Paired axial CT (left) and PSMA PET (right), 18F-PSMA tracer. Acquired on Siemens Biograph mCT Flow 20. Slice position z = -1416 mm. PET matrix 200×200, 4.1 mm in-plane voxel size.
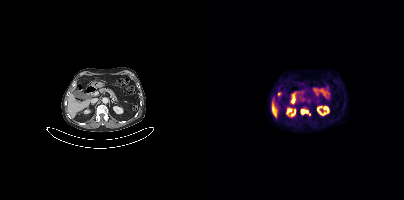
Coordinates are pixels of the whole 404×200 image, on the PET (right) panel. PSMA-avid tumor lesion bounding box (x0, y0)-(x1, y1): (301, 109)-(310, 115).